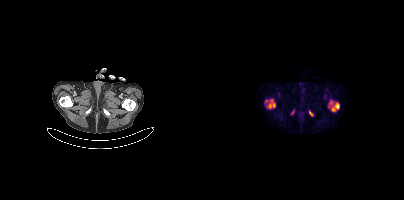
Coordinates are pixels of the whole 404×200 image, on the PET (right) panel. PSMA-avid tumor lesion bounding boxes:
| # | x0 | y0 | x1 | y1 |
|---|---|---|---|---|
| 1 | 328 | 101 | 339 | 111 |
| 2 | 267 | 99 | 275 | 108 |
| 3 | 309 | 111 | 312 | 115 |
Small PSMA-avid foci (2 to 4 PET voxels across) near (center x, center y): (266, 100); (292, 112).
Left: CT. Right: PSMA PET, same axial level, [18F]PSMA-1007 tracer.